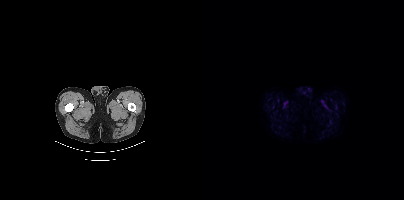
Paired axial CT (left) and PSMA PET (right), 18F tracer. No PSMA-avid tumor lesions on this slice.